Left: CT. Right: PSMA PET, same axial level, [68Ga]Ga-PSMA-11 tracer. Slice position z = -882 mm. Head region blanked for anonymization (face removed).
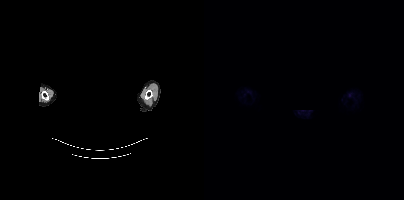
No PSMA-avid tumor lesions on this slice.